Paired axial CT (left) and PSMA PET (right), 18F tracer. PET matrix 200×200, 4.1 mm in-plane voxel size.
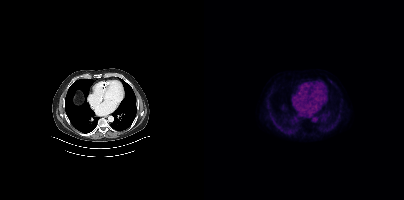
This slice has no annotated PSMA-avid lesion.